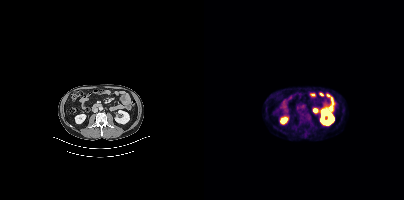
Coordinates are pixels of the whole 404×200 image, on the PET (right) panel. PSMA-avid tumor lesion bounding box (x0, y0)-(x1, y1): (299, 113)-(311, 123). Two-panel axial: CT | PSMA PET, 18F tracer. PET matrix 200×200, 4.1 mm in-plane voxel size.